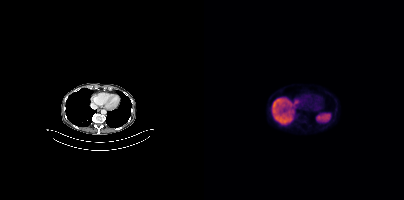
Findings: No PSMA-avid tumor lesions on this slice.
- Two-panel axial: CT | PSMA PET, 18F-PSMA tracer
- slice 233 of 423